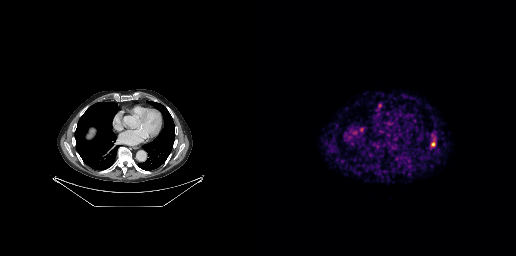
{"modality":"PSMA PET/CT","view":"axial","tracer":"[68Ga]Ga-PSMA-11","image_size":[516,256],"boxes_on":"pet_panel","coord_format":"x0,y0,x1,y1","lesion_bboxes":[[431,133,435,136]],"small_foci_centers":[[433,144]]}